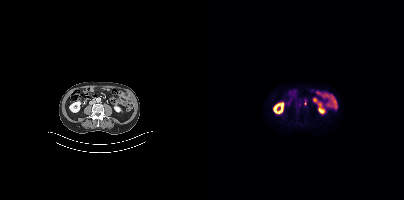
{"modality":"PSMA PET/CT","view":"axial","tracer":"18F-PSMA","image_size":[404,200],"boxes_on":"pet_panel","coord_format":"x0,y0,x1,y1","lesion_bboxes":[],"small_foci_centers":[[305,103]]}